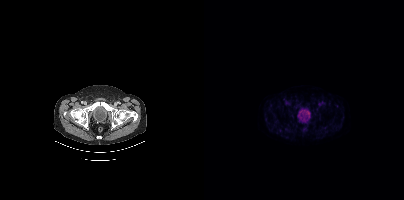
{"modality":"PSMA PET/CT","view":"axial","tracer":"18F-PSMA","image_size":[404,200],"boxes_on":"pet_panel","coord_format":"x0,y0,x1,y1","psma_avid_lesions":false}